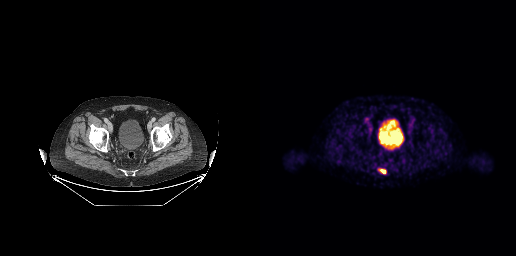
- Left: CT. Right: PSMA PET, same axial level, 18F tracer
- slice position z = -799 mm
Findings: Coordinates are pixels of the whole 516×256 image, on the PET (right) panel. PSMA-avid tumor lesion bounding box (x0,y0,x1,y1): [379,169,386,173].